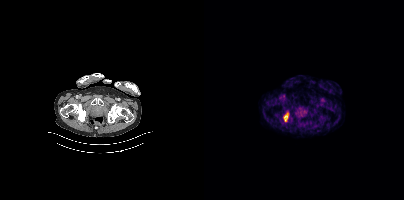
Paired axial CT (left) and PSMA PET (right), [18F]PSMA-1007 tracer. PET matrix 200×200, 4.1 mm in-plane voxel size.
Coordinates are pixels of the whole 404×200 image, on the PET (right) panel. PSMA-avid tumor lesion bounding boxes:
| # | x0 | y0 | x1 | y1 |
|---|---|---|---|---|
| 1 | 284 | 113 | 288 | 121 |